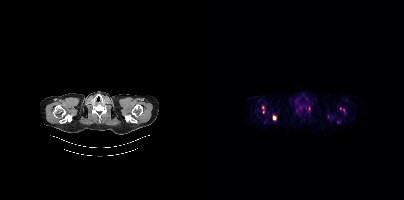
Coordinates are pixels of the whole 404×200 image, on the PET (right) panel. (showing 2 of 5 foci) Small PSMA-avid foci (2 to 4 PET voxels across) near (center x, center y): (274, 117), (262, 107).
modality: PSMA PET/CT | tracer: 18F-PSMA | view: axial